Left: CT. Right: PSMA PET, same axial level, [18F]PSMA-1007 tracer. Acquired on Siemens Biograph mCT Flow 20. Slice 324 of 401.
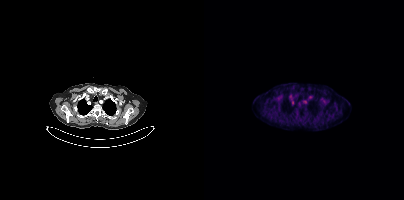
No tumor lesions annotated on this slice.